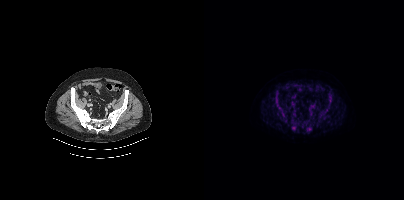
- Paired axial CT (left) and PSMA PET (right), 18F-PSMA tracer
- slice position z = -1305 mm
Findings: Coordinates are pixels of the whole 404×200 image, on the PET (right) panel. (showing 9 of 10 foci) PSMA-avid tumor lesion bounding boxes (x0, y0)-(x1, y1): (291, 120)-(297, 130) | (328, 96)-(332, 102) | (307, 126)-(312, 131) | (282, 111)-(286, 116) | (275, 98)-(278, 103) | (323, 108)-(328, 113) | (276, 105)-(280, 109). Small PSMA-avid foci (2 to 4 PET voxels across) near (center x, center y): (311, 119) | (285, 119).